- Two-panel axial: CT | PSMA PET, 18F-PSMA tracer
- acquired on Siemens Biograph mCT Flow 20
- slice 202 of 413
- PET matrix 200×200, 4.1 mm in-plane voxel size
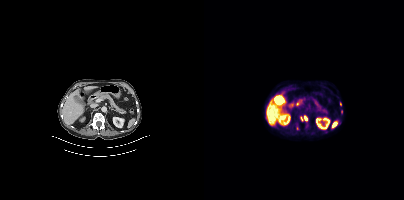
Findings: Coordinates are pixels of the whole 404×200 image, on the PET (right) panel. (showing 4 of 6 foci) PSMA-avid tumor lesion bounding box (x0,y0,x1,y1): [300,116,307,121]. Small PSMA-avid foci (2 to 4 PET voxels across) near (center x, center y): (341, 111) (297, 128) (340, 103).